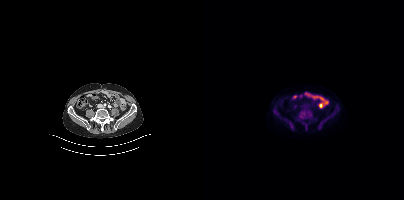
- Left: CT. Right: PSMA PET, same axial level, [18F]PSMA-1007 tracer
- PET matrix 200×200, 4.1 mm in-plane voxel size
Findings: No tumor lesions annotated on this slice.